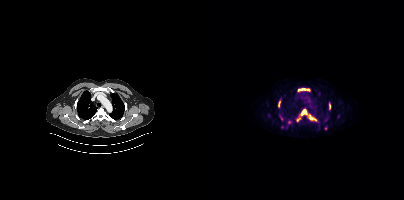
Findings: Coordinates are pixels of the whole 404×200 image, on the PET (right) panel. (showing 8 of 9 foci) PSMA-avid tumor lesion bounding boxes (x0, y0)-(x1, y1): (298, 88)-(309, 90) / (301, 109)-(306, 115) / (309, 115)-(316, 120) / (278, 101)-(280, 107) / (329, 103)-(330, 109) / (288, 120)-(291, 124). Small PSMA-avid foci (2 to 4 PET voxels across) near (center x, center y): (298, 119) / (325, 128).
Technique: Two-panel axial: CT | PSMA PET, 18F-PSMA tracer.